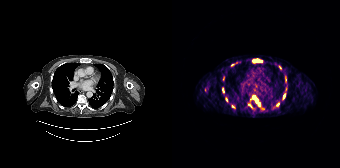
{"modality":"PSMA PET/CT","view":"axial","tracer":"68Ga-PSMA","image_size":[340,168],"boxes_on":"pet_panel","coord_format":"x0,y0,x1,y1","partial":true,"lesion_bboxes":[[252,96,260,106],[252,59,262,62],[249,103,254,108],[283,94,285,99],[285,77,286,81]],"small_foci_centers":[[232,65],[226,98],[278,104],[280,67],[223,90]]}